- Two-panel axial: CT | PSMA PET, 18F-PSMA tracer
- PET matrix 200×200, 4.1 mm in-plane voxel size
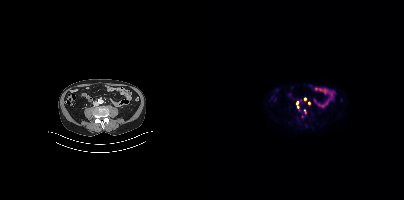
Findings: Coordinates are pixels of the whole 404×200 image, on the PET (right) panel. (showing 1 of 6 foci) Small PSMA-avid focus (2 to 4 PET voxels across) near (center x, center y): (297, 106).